- Two-panel axial: CT | PSMA PET, 18F tracer
- acquired on Siemens Biograph mCT Flow 20
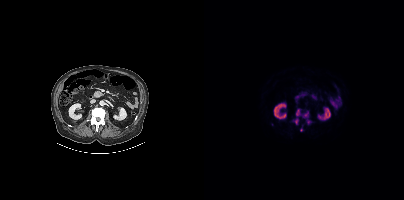
Findings: Coordinates are pixels of the whole 404×200 image, on the PET (right) panel. PSMA-avid tumor lesion bounding boxes (x1, y1, x2, y2): x1=296 y1=109 x2=311 y2=124; x1=293 y1=118 x2=298 y2=124. Small PSMA-avid focus (2 to 4 PET voxels across) near (center x, center y): (301, 129).